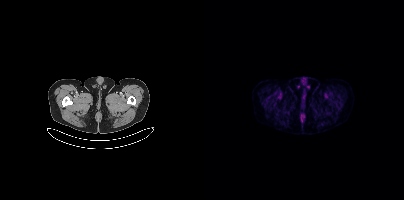
No tumor lesions annotated on this slice.
modality: PSMA PET/CT | tracer: [18F]PSMA-1007 | view: axial